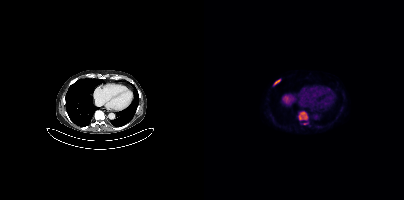
Coordinates are pixels of the whole 404×200 image, on the PET (right) panel. PSMA-avid tumor lesion bounding boxes:
| # | x0 | y0 | x1 | y1 |
|---|---|---|---|---|
| 1 | 299 | 112 | 307 | 119 |
| 2 | 274 | 79 | 280 | 85 |
Small PSMA-avid focus (2 to 4 PET voxels across) near (center x, center y): (304, 123).
Paired axial CT (left) and PSMA PET (right), [18F]PSMA-1007 tracer. Acquired on Siemens Biograph mCT Flow 20. Slice 256 of 429. PET matrix 200×200, 4.1 mm in-plane voxel size.